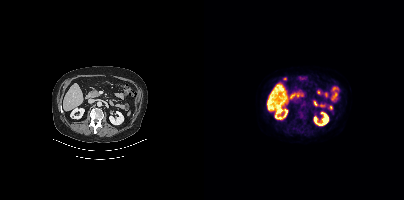
Findings: This slice has no annotated PSMA-avid lesion.
- Left: CT. Right: PSMA PET, same axial level, [18F]PSMA-1007 tracer
- slice 213 of 462
- PET matrix 200×200, 4.1 mm in-plane voxel size